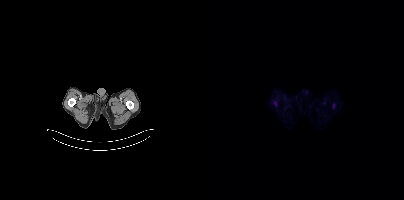
No PSMA-avid tumor lesions on this slice.